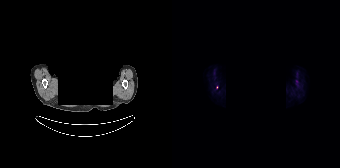
Technique: Two-panel axial: CT | PSMA PET, 18F tracer. acquired on Siemens Biograph 64-4R TruePoint. slice 144 of 165.
Note: De-identified by setting a box covering the face to black before release.
Findings: Only PSMA-avid lesion pieces thinner than 2 PET voxels on this slice (not listed).